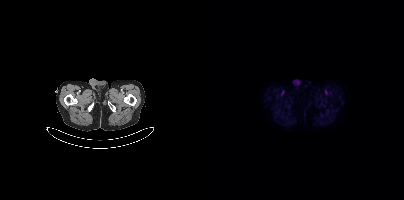
Findings: No tumor lesions annotated on this slice.
- Paired axial CT (left) and PSMA PET (right), 18F tracer
- PET matrix 200×200, 4.1 mm in-plane voxel size